Paired axial CT (left) and PSMA PET (right), [68Ga]Ga-PSMA-11 tracer.
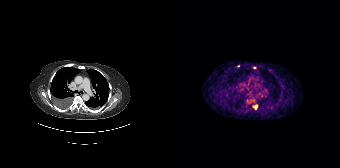
Coordinates are pixels of the whole 340×168 image, on the PET (right) panel. (showing 2 of 4 foci) Small PSMA-avid foci (2 to 4 PET voxels across) near (center x, center y): (256, 106) | (254, 67).